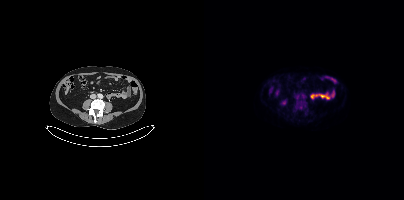
modality: PSMA PET/CT | tracer: 18F | view: axial
No tumor lesions annotated on this slice.